Left: CT. Right: PSMA PET, same axial level, 18F-PSMA tracer. Slice 207 of 407. PET matrix 200×200, 4.1 mm in-plane voxel size.
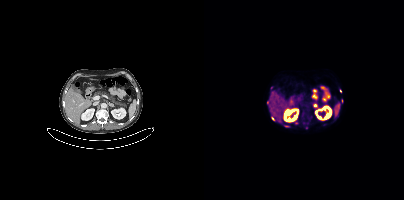
Coordinates are pixels of the whole 404×200 image, on the PET (right) panel. (showing 6 of 9 foci) Small PSMA-avid foci (2 to 4 PET voxels across) near (center x, center y): (268, 102); (315, 105); (296, 123); (271, 88); (340, 91); (306, 127).